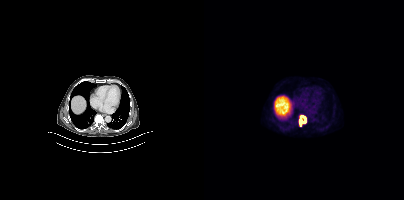
Paired axial CT (left) and PSMA PET (right), [18F]PSMA-1007 tracer. PET matrix 200×200, 4.1 mm in-plane voxel size.
Coordinates are pixels of the whole 404×200 image, on the PET (right) panel. PSMA-avid tumor lesion bounding boxes:
| # | x0 | y0 | x1 | y1 |
|---|---|---|---|---|
| 1 | 298 | 115 | 306 | 126 |